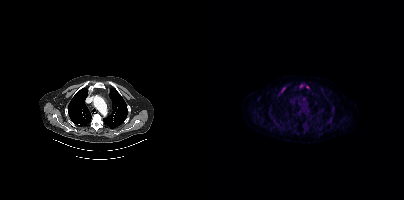
Paired axial CT (left) and PSMA PET (right), 18F-PSMA tracer. Acquired on Siemens Biograph mCT Flow 20. Slice 352 of 454. PET matrix 200×200, 4.1 mm in-plane voxel size. Coordinates are pixels of the whole 404×200 image, on the PET (right) panel. PSMA-avid tumor lesion bounding box (x0,y0,x1,y1): [282,87,285,91]. Small PSMA-avid focus (2 to 4 PET voxels across) near (center x, center y): (307, 86).